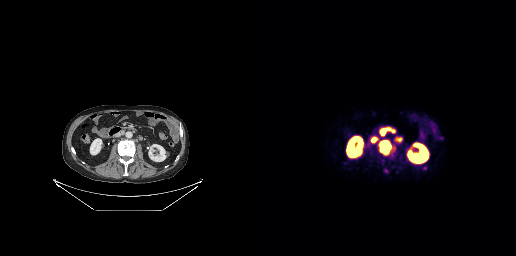
{"modality":"PSMA PET/CT","view":"axial","tracer":"[68Ga]Ga-PSMA-11","image_size":[516,256],"boxes_on":"pet_panel","coord_format":"x0,y0,x1,y1","lesion_bboxes":[[380,141,390,153],[381,129,385,134],[396,138,401,141]],"small_foci_centers":[[392,130],[373,139],[424,168],[386,170]]}